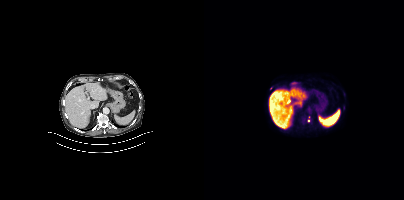
{"modality":"PSMA PET/CT","view":"axial","tracer":"18F-PSMA","image_size":[404,200],"boxes_on":"pet_panel","coord_format":"x0,y0,x1,y1","partial":true,"lesion_bboxes":[]}